Technique: Two-panel axial: CT | PSMA PET, 18F-PSMA tracer. acquired on Siemens Biograph mCT Flow 20. slice position z = -523 mm. PET matrix 200×200, 4.1 mm in-plane voxel size.
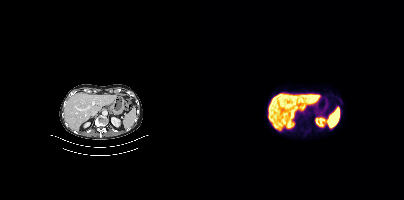
Findings: No tumor lesions annotated on this slice.